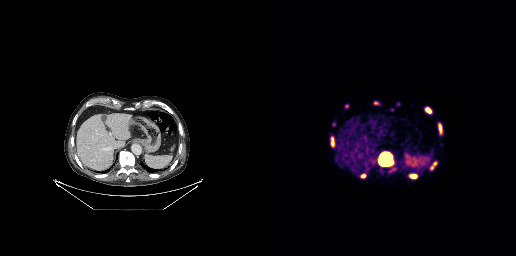
- Paired axial CT (left) and PSMA PET (right), 68Ga tracer
- PET matrix 256×256, 2.7 mm in-plane voxel size
Findings: Coordinates are pixels of the whole 516×256 image, on the PET (right) panel. (showing 8 of 13 foci) PSMA-avid tumor lesion bounding boxes (x1, y1, x2, y2): x1=379 y1=153 x2=392 y2=165; x1=331 y1=137 x2=334 y2=146; x1=425 y1=107 x2=431 y2=113; x1=410 y1=174 x2=417 y2=178; x1=439 y1=123 x2=441 y2=132; x1=432 y1=161 x2=437 y2=167; x1=360 y1=174 x2=366 y2=178; x1=374 y1=101 x2=379 y2=104.